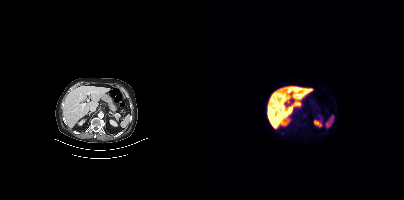
modality: PSMA PET/CT | tracer: 18F | view: axial
This slice has no annotated PSMA-avid lesion.